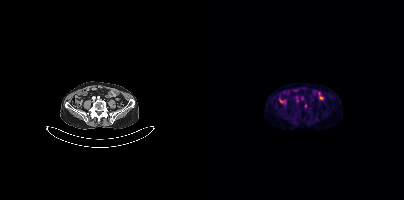
Coordinates are pixels of the whole 404×200 image, on the PET (right) panel. PSMA-avid tumor lesion bounding box (x1, y1, x2, y2): x1=304 y1=104 x2=306 y2=108.